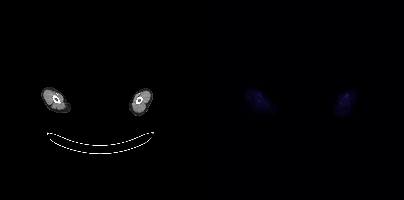
de-identification: head region blanked (face removed) | modality: PSMA PET/CT | tracer: 18F | view: axial
This slice has no annotated PSMA-avid lesion.